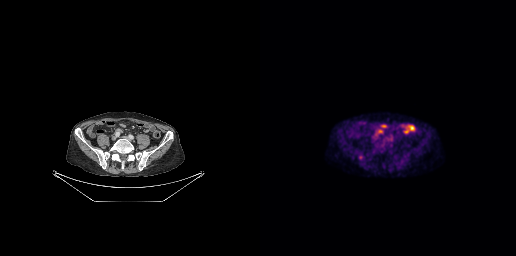
Two-panel axial: CT | PSMA PET, 18F tracer. Slice position z = -553 mm. This slice has no annotated PSMA-avid lesion.